modality: PSMA PET/CT | tracer: 18F-PSMA | view: axial | PET matrix: 200×200 | de-identification: privacy mask over head
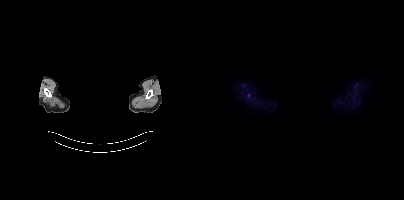
Coordinates are pixels of the whole 404×200 image, on the PET (right) panel. Small PSMA-avid focus (2 to 4 PET voxels across) near (center x, center y): (248, 95).